- Left: CT. Right: PSMA PET, same axial level, 68Ga-PSMA tracer
- acquired on Siemens Biograph mCT Flow 20
- slice 390 of 397
- an anonymization step blacked out a rectangle over the head in this scan
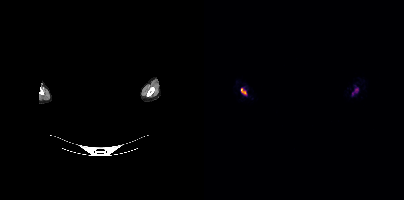
Findings: Coordinates are pixels of the whole 404×200 image, on the PET (right) panel. PSMA-avid tumor lesion bounding boxes (x0, y0)-(x1, y1): (241, 88)-(246, 94); (352, 88)-(358, 95).